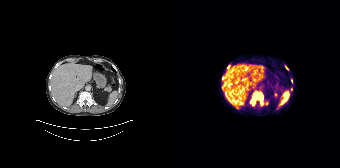
Coordinates are pixels of the whole 340×168 image, on the PET (right) panel. PSMA-avid tumor lesion bounding boxes (partial; 2 more foci not listed):
| # | x0 | y0 | x1 | y1 |
|---|---|---|---|---|
| 1 | 250 | 92 | 263 | 105 |
Small PSMA-avid foci (2 to 4 PET voxels across) near (center x, center y): (279, 106); (228, 66); (222, 77); (291, 89); (267, 103); (286, 68).
Left: CT. Right: PSMA PET, same axial level, [68Ga]Ga-PSMA-11 tracer. Slice 110 of 195.